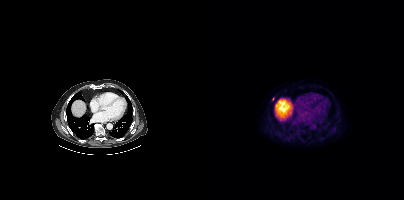
- Paired axial CT (left) and PSMA PET (right), 18F tracer
- acquired on Siemens Biograph mCT Flow 20
- slice position z = -568 mm
- PET matrix 200×200, 4.1 mm in-plane voxel size
Findings: Coordinates are pixels of the whole 404×200 image, on the PET (right) panel. Small PSMA-avid focus (2 to 4 PET voxels across) near (center x, center y): (273, 98).